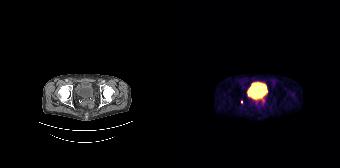
Coordinates are pixels of the whole 340×168 image, on the PET (right) panel. Small PSMA-avid focus (2 to 4 PET voxels across) near (center x, center y): (241, 102).
modality: PSMA PET/CT | tracer: [68Ga]Ga-PSMA-11 | view: axial | PET matrix: 168×168